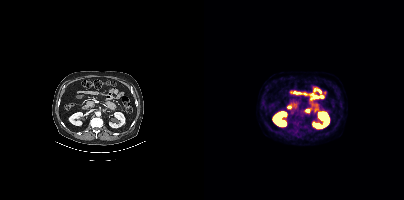
Left: CT. Right: PSMA PET, same axial level, 18F-PSMA tracer. Negative for PSMA-avid disease on this slice.